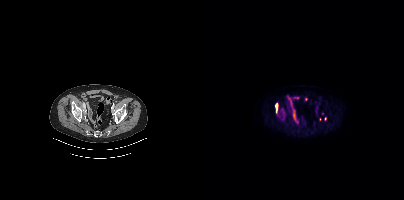
Coordinates are pixels of the whole 404×200 image, on the PET (right) panel. (showing 1 of 2 foci) PSMA-avid tumor lesion bounding box (x0,y0,x1,y1): [276,104,277,111].